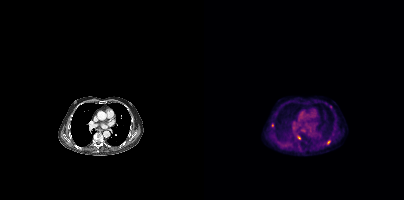
{"modality":"PSMA PET/CT","view":"axial","tracer":"[18F]PSMA-1007","image_size":[404,200],"boxes_on":"pet_panel","coord_format":"x0,y0,x1,y1","partial":true,"lesion_bboxes":[[327,140,330,144]],"small_foci_centers":[[330,107],[272,125],[299,137]]}